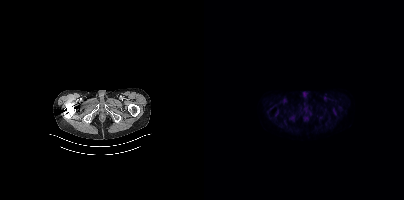
{"modality":"PSMA PET/CT","view":"axial","tracer":"[18F]PSMA-1007","image_size":[404,200],"boxes_on":"pet_panel","coord_format":"x0,y0,x1,y1","psma_avid_lesions":false}